Technique: Two-panel axial: CT | PSMA PET, [18F]PSMA-1007 tracer. acquired on Siemens Biograph mCT Flow 20. slice 79 of 393.
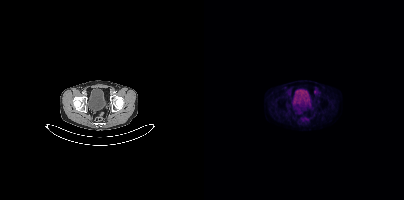
Findings: Negative for PSMA-avid disease on this slice.